Two-panel axial: CT | PSMA PET, 18F-PSMA tracer. Acquired on Siemens Biograph mCT Flow 20. De-identified by setting a box covering the face to black before release.
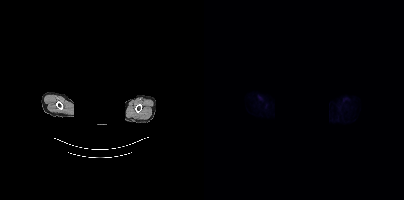
No tumor lesions annotated on this slice.